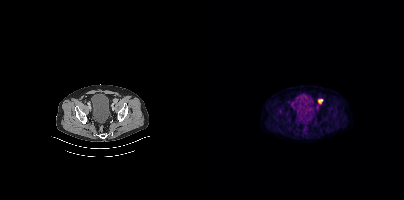
- Paired axial CT (left) and PSMA PET (right), 18F tracer
- acquired on Siemens Biograph mCT Flow 20
Findings: Coordinates are pixels of the whole 404×200 image, on the PET (right) panel. PSMA-avid tumor lesion bounding box (x1, y1, x2, y2): x1=318 y1=98 x2=323 y2=104.